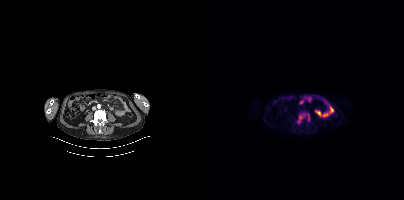
modality: PSMA PET/CT | tracer: 18F | view: axial | PET matrix: 200×200
Coordinates are pixels of the whole 404×200 image, on the PET (right) panel. PSMA-avid tumor lesion bounding box (x0, y0)-(x1, y1): (296, 112)-(310, 124).